modality: PSMA PET/CT | tracer: 18F-PSMA | view: axial
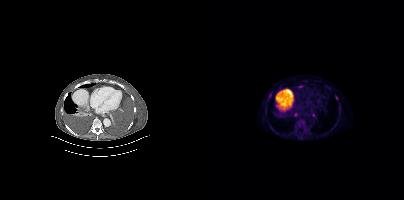
Coordinates are pixels of the whole 404×200 image, on the PET (right) panel. PSMA-avid tumor lesion bounding boxes (x1, y1, x2, y2): x1=298 y1=85 x2=303 y2=88; x1=312 y1=113 x2=315 y2=117. Small PSMA-avid foci (2 to 4 PET voxels across) near (center x, center y): (270, 95); (295, 114); (336, 98).